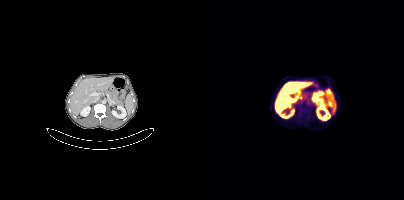
Left: CT. Right: PSMA PET, same axial level, 18F tracer. PET matrix 200×200, 4.1 mm in-plane voxel size.
Coordinates are pixels of the whole 404×200 image, on the PET (right) panel. PSMA-avid tumor lesion bounding boxes:
| # | x0 | y0 | x1 | y1 |
|---|---|---|---|---|
| 1 | 300 | 106 | 306 | 113 |